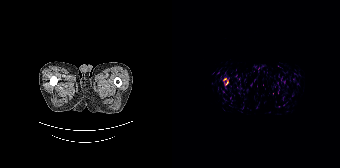
Findings: Coordinates are pixels of the whole 340×168 image, on the PET (right) panel. PSMA-avid tumor lesion bounding box (x0, y0)-(x1, y1): (223, 78)-(228, 85).
- Paired axial CT (left) and PSMA PET (right), 18F-PSMA tracer
- slice 2 of 165
- PET matrix 168×168, 4.1 mm in-plane voxel size